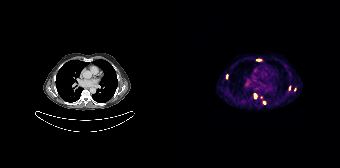
Findings: Coordinates are pixels of the whole 340×168 image, on the PET (right) panel. (showing 4 of 8 foci) Small PSMA-avid foci (2 to 4 PET voxels across) near (center x, center y): (258, 59) | (226, 76) | (289, 87) | (255, 94).
Technique: Left: CT. Right: PSMA PET, same axial level, 68Ga-PSMA tracer. acquired on Siemens Biograph 64-4R TruePoint. PET matrix 168×168, 4.1 mm in-plane voxel size.